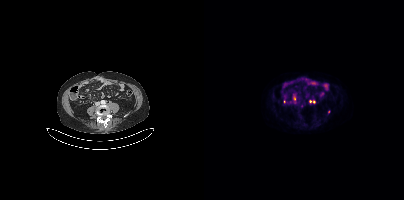
{"modality":"PSMA PET/CT","view":"axial","tracer":"18F","image_size":[404,200],"boxes_on":"pet_panel","coord_format":"x0,y0,x1,y1","partial":true,"lesion_bboxes":[],"small_foci_centers":[[310,101],[313,101],[328,111]]}